Two-panel axial: CT | PSMA PET, 18F-PSMA tracer.
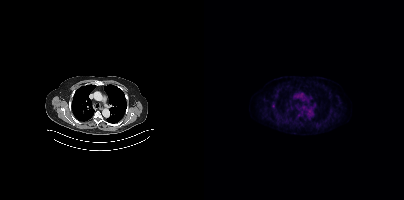
No PSMA-avid tumor lesions on this slice.